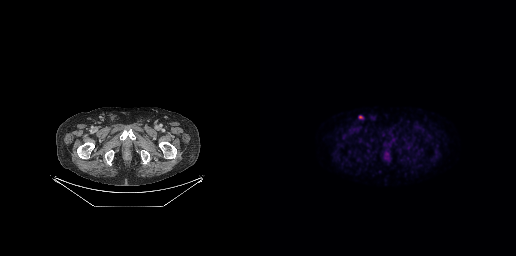
- Left: CT. Right: PSMA PET, same axial level, [18F]PSMA-1007 tracer
- acquired on GE Discovery 690
- slice 97 of 299
Findings: Coordinates are pixels of the whole 516×256 image, on the PET (right) panel. PSMA-avid tumor lesion bounding box (x0,y0,x1,y1): [359,115,363,118].